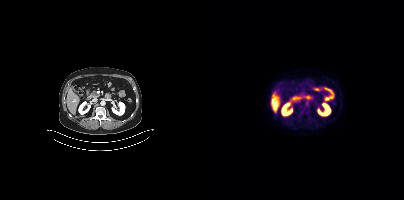
Two-panel axial: CT | PSMA PET, 18F tracer. Slice position z = -1444 mm. PET matrix 200×200, 4.1 mm in-plane voxel size. Only PSMA-avid lesion pieces thinner than 2 PET voxels on this slice (not listed).